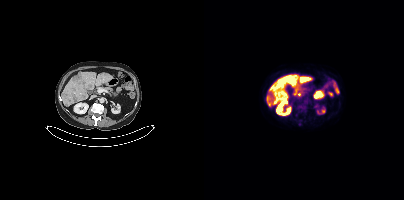
- Two-panel axial: CT | PSMA PET, 18F-PSMA tracer
- PET matrix 200×200, 4.1 mm in-plane voxel size
Findings: Coordinates are pixels of the whole 404×200 image, on the PET (right) panel. PSMA-avid tumor lesion bounding boxes (x0,y0,x1,y1): [290,79,295,85] [276,82,281,87] [283,76,287,81] [302,76,306,81].